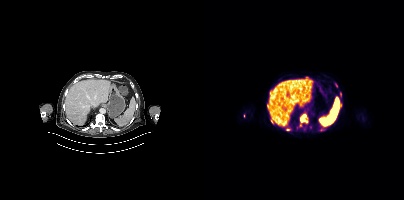
modality: PSMA PET/CT | tracer: 18F-PSMA | view: axial | PET matrix: 200×200
Coordinates are pixels of the whole 404×200 image, on the PET (right) panel. (showing 7 of 8 foci) PSMA-avid tumor lesion bounding boxes (x1, y1, x2, y2): x1=300 y1=114 x2=307 y2=126 / x1=267 y1=104 x2=268 y2=110 / x1=286 y1=128 x2=290 y2=130. Small PSMA-avid foci (2 to 4 PET voxels across) near (center x, center y): (270, 92) / (340, 94) / (272, 122) / (336, 85).